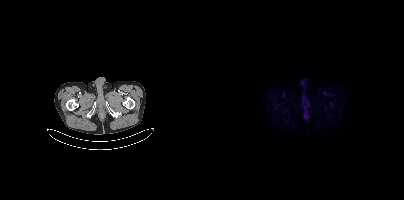
- Left: CT. Right: PSMA PET, same axial level, 18F tracer
- slice position z = -1543 mm
- PET matrix 200×200, 4.1 mm in-plane voxel size
Findings: Coordinates are pixels of the whole 404×200 image, on the PET (right) panel. PSMA-avid tumor lesion bounding box (x0,y0,x1,y1): [303,111,308,117].